- Left: CT. Right: PSMA PET, same axial level, [18F]PSMA-1007 tracer
- slice 143 of 263
- PET matrix 256×256, 2.7 mm in-plane voxel size
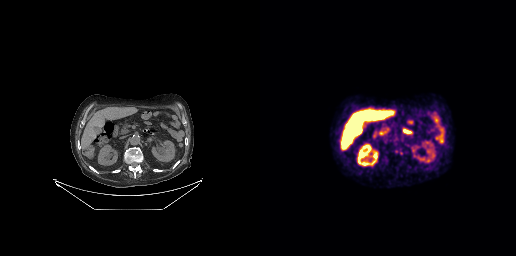
Findings: Only PSMA-avid lesion pieces thinner than 2 PET voxels on this slice (not listed).